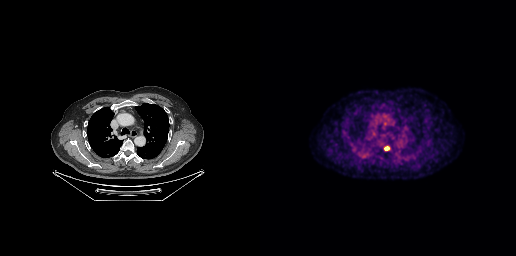
Coordinates are pixels of the whole 516×256 image, on the PET (right) panel. PSMA-avid tumor lesion bounding boxes:
| # | x0 | y0 | x1 | y1 |
|---|---|---|---|---|
| 1 | 384 | 146 | 389 | 150 |
Paired axial CT (left) and PSMA PET (right), [18F]PSMA-1007 tracer. PET matrix 256×256, 2.7 mm in-plane voxel size.